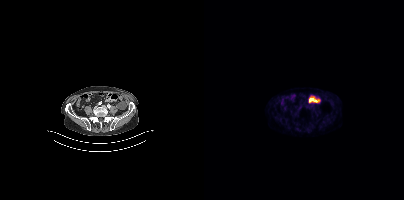
Technique: Paired axial CT (left) and PSMA PET (right), 18F tracer. acquired on Siemens Biograph mCT Flow 20. slice position z = -848 mm.
Findings: No tumor lesions annotated on this slice.